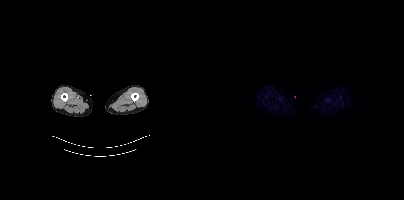
Left: CT. Right: PSMA PET, same axial level, 18F tracer. Acquired on Siemens Biograph mCT Flow 20. PET matrix 200×200, 4.1 mm in-plane voxel size. No tumor lesions annotated on this slice.